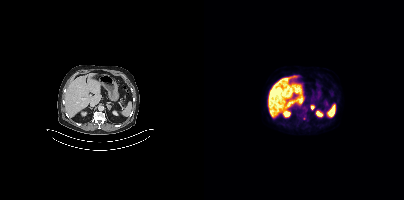
{"modality":"PSMA PET/CT","view":"axial","tracer":"[18F]PSMA-1007","image_size":[404,200],"boxes_on":"pet_panel","coord_format":"x0,y0,x1,y1","lesion_bboxes":[[310,105,314,109]],"small_foci_centers":[[304,117]]}